Left: CT. Right: PSMA PET, same axial level, 18F tracer. PET matrix 256×256, 2.7 mm in-plane voxel size.
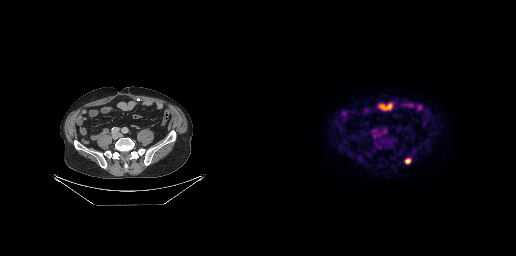
Coordinates are pixels of the whole 516×256 image, on the PET (right) panel. PSMA-avid tumor lesion bounding boxes:
| # | x0 | y0 | x1 | y1 |
|---|---|---|---|---|
| 1 | 405 | 158 | 410 | 163 |